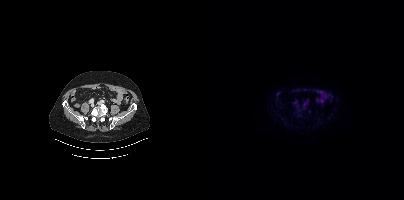
No PSMA-avid tumor lesions on this slice. Paired axial CT (left) and PSMA PET (right), 18F tracer. Acquired on Siemens Biograph mCT Flow 20. Slice position z = -884 mm. PET matrix 200×200, 4.1 mm in-plane voxel size.